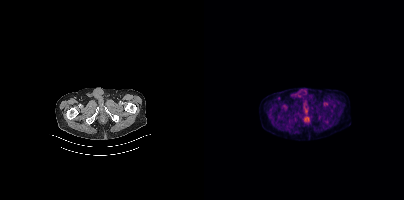
Technique: Paired axial CT (left) and PSMA PET (right), [18F]PSMA-1007 tracer. slice position z = -1466 mm.
Findings: No tumor lesions annotated on this slice.